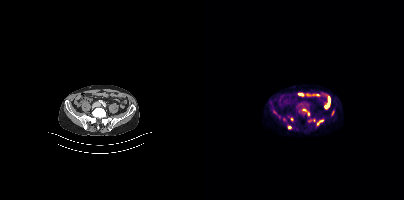
{"modality":"PSMA PET/CT","view":"axial","tracer":"18F","image_size":[404,200],"boxes_on":"pet_panel","coord_format":"x0,y0,x1,y1","partial":true,"lesion_bboxes":[[317,120,323,125]],"small_foci_centers":[[304,110],[289,127],[308,113],[332,112]]}